- Left: CT. Right: PSMA PET, same axial level, 18F-PSMA tracer
- PET matrix 200×200, 4.1 mm in-plane voxel size
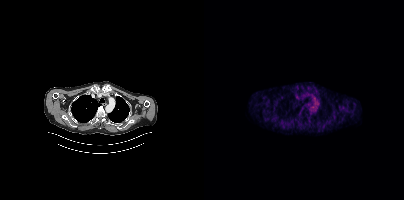
Findings: This slice has no annotated PSMA-avid lesion.